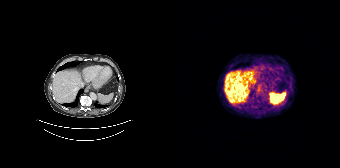
Coordinates are pixels of the whole 340×168 image, on the PET (right) panel. PSMA-avid tumor lesion bounding box (x1, y1, x2, y2): x1=257 y1=89 x2=261 y2=93.